Technique: Two-panel axial: CT | PSMA PET, [68Ga]Ga-PSMA-11 tracer. acquired on Siemens Biograph mCT Flow 20. slice position z = -869 mm. PET matrix 200×200, 4.1 mm in-plane voxel size.
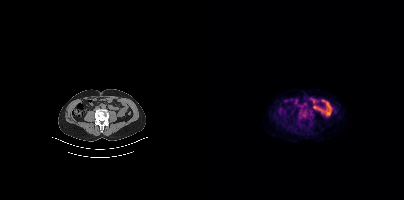
Findings: Negative for PSMA-avid disease on this slice.